- Paired axial CT (left) and PSMA PET (right), 18F tracer
- PET matrix 200×200, 4.1 mm in-plane voxel size
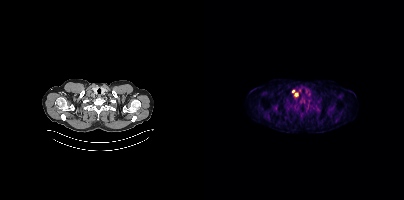
Findings: Coordinates are pixels of the whole 404×200 image, on the PET (right) panel. (showing 1 of 2 foci) PSMA-avid tumor lesion bounding box (x0,y0,x1,y1): [292,90,298,96].